Left: CT. Right: PSMA PET, same axial level, 18F tracer. Slice 212 of 387. PET matrix 200×200, 4.1 mm in-plane voxel size.
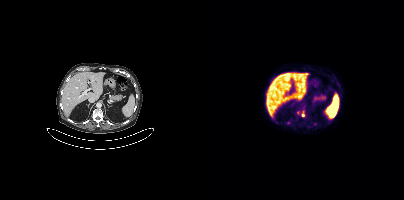
Coordinates are pixels of the whole 404×200 image, on the PET (right) panel. PSMA-avid tumor lesion bounding boxes:
| # | x0 | y0 | x1 | y1 |
|---|---|---|---|---|
| 1 | 297 | 110 | 300 | 114 |
| 2 | 302 | 111 | 304 | 116 |